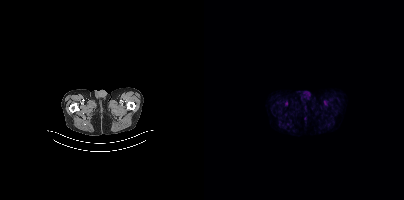
No tumor lesions annotated on this slice. Two-panel axial: CT | PSMA PET, 18F-PSMA tracer.